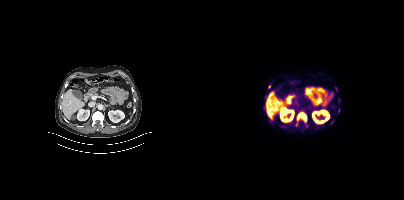
Coordinates are pixels of the whole 404×200 image, on the PET (right) panel. (showing 2 of 5 foci) PSMA-avid tumor lesion bounding box (x1, y1, x2, y2): x1=297 y1=113 x2=306 y2=122. Small PSMA-avid focus (2 to 4 PET voxels across) near (center x, center y): (269, 86).
modality: PSMA PET/CT | tracer: 18F-PSMA | view: axial